modality: PSMA PET/CT | tracer: 18F-PSMA | view: axial
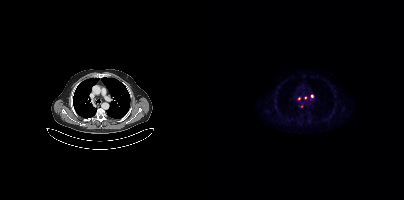
Coordinates are pixels of the whole 404×200 image, on the PET (right) panel. PSMA-avid tumor lesion bounding box (x1, y1, x2, y2): x1=310 y1=95 x2=313 y2=99. Small PSMA-avid foci (2 to 4 PET voxels across) near (center x, center y): (299, 98); (305, 97).